Technique: Paired axial CT (left) and PSMA PET (right), [18F]PSMA-1007 tracer. slice position z = -1138 mm. PET matrix 200×200, 4.1 mm in-plane voxel size.
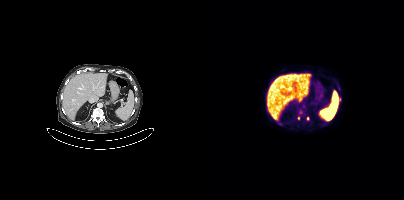
Findings: Coordinates are pixels of the whole 404×200 image, on the PET (right) panel. Small PSMA-avid foci (2 to 4 PET voxels across) near (center x, center y): (340, 99); (298, 118); (307, 118); (300, 111).